Technique: Paired axial CT (left) and PSMA PET (right), 68Ga tracer. acquired on GE Discovery 690. slice 30 of 299. PET matrix 256×256, 2.7 mm in-plane voxel size.
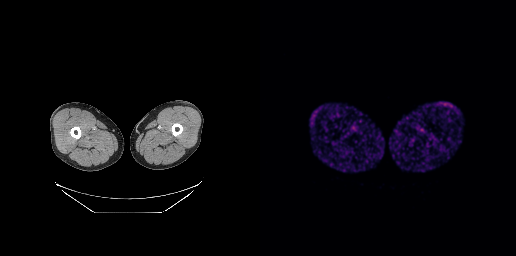
Findings: This slice has no annotated PSMA-avid lesion.